Paired axial CT (left) and PSMA PET (right), 18F-PSMA tracer. Acquired on Siemens Biograph mCT Flow 20.
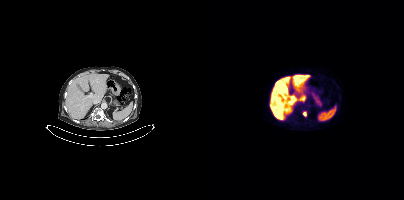
Coordinates are pixels of the whole 404×200 image, on the PET (right) panel. PSMA-avid tumor lesion bounding box (x0,y0,x1,y1): [303,111,306,116].